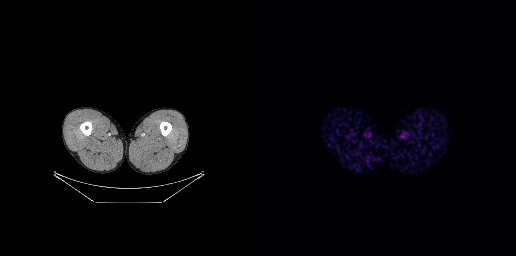
{"modality":"PSMA PET/CT","view":"axial","tracer":"68Ga","image_size":[516,256],"boxes_on":"pet_panel","coord_format":"x0,y0,x1,y1","psma_avid_lesions":false}